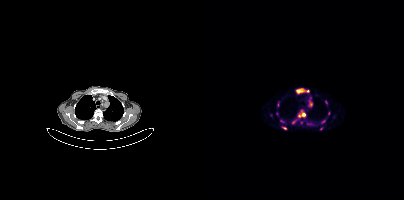
Two-panel axial: CT | PSMA PET, [68Ga]Ga-PSMA-11 tracer. Acquired on Siemens Biograph mCT Flow 20. Slice 300 of 393. Coordinates are pixels of the whole 404×200 image, on the PET (right) panel. (showing 5 of 12 foci) PSMA-avid tumor lesion bounding boxes (x0,y0,x1,y1): [296,89,309,93] [309,100,312,104]. Small PSMA-avid foci (2 to 4 PET voxels across) near (center x, center y): (303, 114) (284, 128) (299, 115).